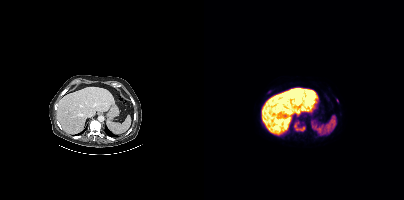
- Left: CT. Right: PSMA PET, same axial level, 18F-PSMA tracer
- acquired on Siemens Biograph mCT Flow 20
- slice position z = -634 mm
Findings: Coordinates are pixels of the whole 404×200 image, on the PET (right) panel. PSMA-avid tumor lesion bounding box (x0,y0,x1,y1): [294,120,305,131]. Small PSMA-avid foci (2 to 4 PET voxels across) near (center x, center y): (269, 91) (337, 100).